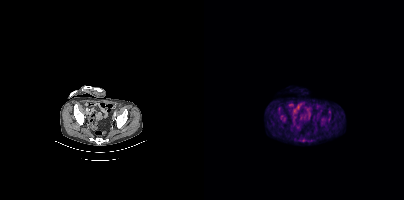
Two-panel axial: CT | PSMA PET, 18F tracer. Acquired on Siemens Biograph mCT Flow 20. PET matrix 200×200, 4.1 mm in-plane voxel size. Coordinates are pixels of the whole 404×200 image, on the PET (right) panel. (showing 4 of 5 foci) Small PSMA-avid foci (2 to 4 PET voxels across) near (center x, center y): (303, 140); (283, 120); (329, 114); (299, 139).